Paired axial CT (left) and PSMA PET (right), 18F-PSMA tracer. Slice position z = -1222 mm.
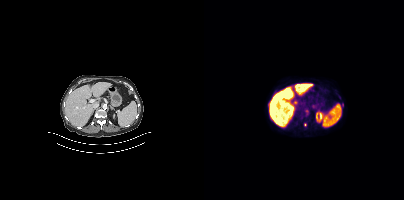
Coordinates are pixels of the whole 404×200 image, on the PET (right) panel. Small PSMA-avid foci (2 to 4 PET voxels across) near (center x, center y): (305, 124), (342, 104).